Left: CT. Right: PSMA PET, same axial level, 18F tracer. Slice position z = -798 mm. PET matrix 200×200, 4.1 mm in-plane voxel size.
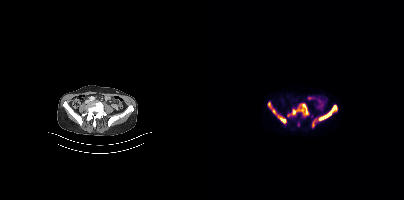
Coordinates are pixels of the whole 404×200 image, on the PET (right) panel. PSMA-avid tumor lesion bounding boxes (partial; 1 more focus not listed):
| # | x0 | y0 | x1 | y1 |
|---|---|---|---|---|
| 1 | 287 | 103 | 308 | 116 |
| 2 | 318 | 104 | 337 | 120 |
| 3 | 268 | 102 | 286 | 123 |
| 4 | 312 | 119 | 315 | 127 |